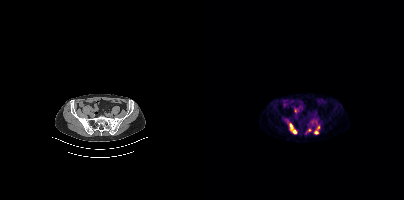
Coordinates are pixels of the whole 404×200 image, on the PET (right) panel. PSMA-avid tumor lesion bounding boxes (x1, y1, x2, y2): x1=289 y1=123 x2=296 y2=133 | x1=314 y1=126 x2=319 y2=134. Small PSMA-avid focus (2 to 4 PET voxels across) near (center x, center y): (309, 130).
modality: PSMA PET/CT | tracer: 68Ga | view: axial